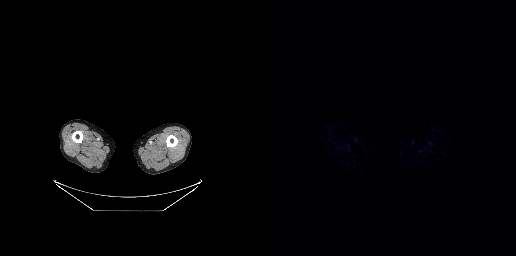
Negative for PSMA-avid disease on this slice.